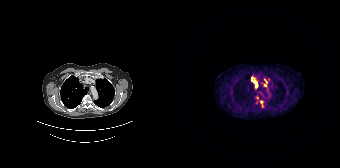
- Two-panel axial: CT | PSMA PET, 68Ga-PSMA tracer
- PET matrix 168×168, 4.1 mm in-plane voxel size
Findings: Coordinates are pixels of the whole 340×168 image, on the PET (right) panel. (showing 6 of 7 foci) PSMA-avid tumor lesion bounding box (x1, y1, x2, y2): x1=253 y1=80 x2=257 y2=87. Small PSMA-avid foci (2 to 4 PET voxels across) near (center x, center y): (256, 97); (265, 85); (265, 80); (261, 101); (262, 105).